Left: CT. Right: PSMA PET, same axial level, [18F]PSMA-1007 tracer. Slice position z = -186 mm. PET matrix 200×200, 4.1 mm in-plane voxel size. A rectangular block over the head has been blanked out for de-identification.
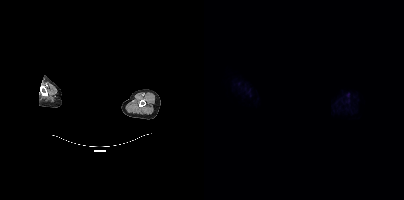
This slice has no annotated PSMA-avid lesion.